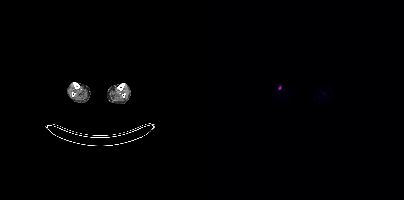
Coordinates are pixels of the whole 404×200 image, on the PET (right) panel. Small PSMA-avid focus (2 to 4 PET voxels across) near (center x, center y): (279, 87).